Paired axial CT (left) and PSMA PET (right), [18F]PSMA-1007 tracer. Acquired on GE Discovery 690. Slice position z = -138 mm.
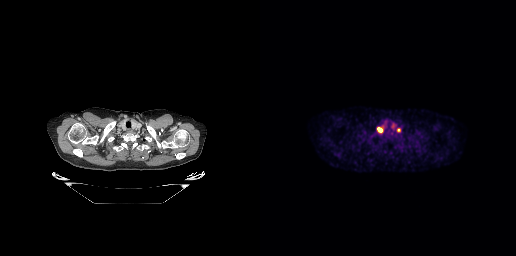
Coordinates are pixels of the whole 516×256 image, on the PET (right) panel. PSMA-avid tumor lesion bounding box (x0, y0)-(x1, y1): (377, 127)-(382, 132). Small PSMA-avid focus (2 to 4 PET voxels across) near (center x, center y): (398, 129).